Two-panel axial: CT | PSMA PET, 18F-PSMA tracer. Acquired on Siemens Biograph mCT Flow 20.
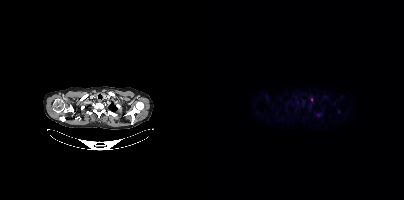
Coordinates are pixels of the whole 404×200 image, on the PET (right) panel. Small PSMA-avid foci (2 to 4 PET voxels across) near (center x, center y): (320, 114); (311, 99).